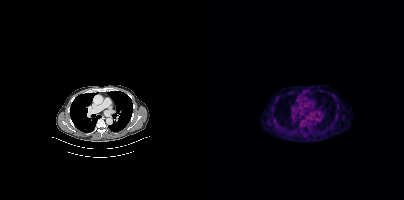
modality: PSMA PET/CT | tracer: [18F]PSMA-1007 | view: axial | PET matrix: 200×200
Coordinates are pixels of the whole 404×200 image, on the PET (right) panel. Small PSMA-avid focus (2 to 4 PET voxels across) near (center x, center y): (302, 120).